Technique: Left: CT. Right: PSMA PET, same axial level, 18F tracer.
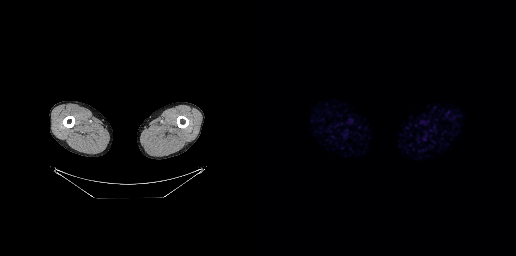
Findings: No PSMA-avid tumor lesions on this slice.